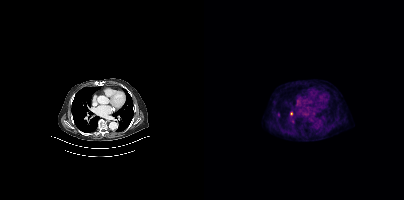
{"modality":"PSMA PET/CT","view":"axial","tracer":"[18F]PSMA-1007","image_size":[404,200],"boxes_on":"pet_panel","coord_format":"x0,y0,x1,y1","lesion_bboxes":[],"small_foci_centers":[[291,113],[278,114]]}